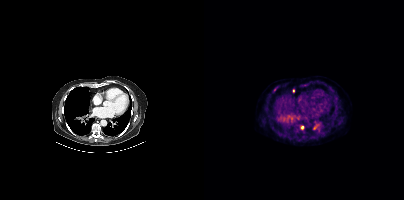
Findings: Coordinates are pixels of the whole 404×200 image, on the PET (right) panel. (showing 4 of 6 foci) Small PSMA-avid foci (2 to 4 PET voxels across) near (center x, center y): (314, 127) / (302, 127) / (293, 90) / (274, 89).
- Left: CT. Right: PSMA PET, same axial level, [18F]PSMA-1007 tracer
- acquired on Siemens Biograph mCT Flow 20
- PET matrix 200×200, 4.1 mm in-plane voxel size